Technique: Left: CT. Right: PSMA PET, same axial level, [18F]PSMA-1007 tracer. acquired on Siemens Biograph mCT Flow 20.
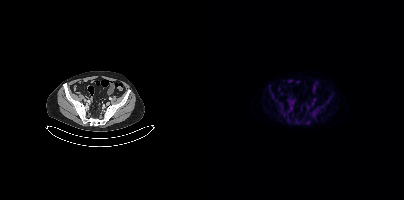
Findings: No tumor lesions annotated on this slice.